modality: PSMA PET/CT | tracer: 68Ga-PSMA | view: axial
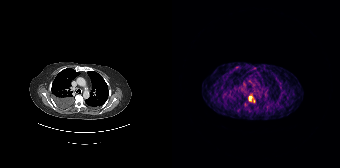
Coordinates are pixels of the whole 340×168 image, on the PET (right) panel. (showing 1 of 2 foci) PSMA-avid tumor lesion bounding box (x0,y0,x1,y1): [249,96,251,100].